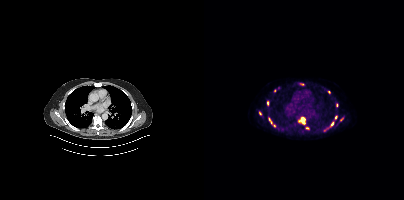
{"image_size":[404,200],"boxes_on":"pet_panel","coord_format":"x0,y0,x1,y1","partial":true,"lesion_bboxes":[[298,117,305,124],[269,118,271,123]],"small_foci_centers":[[332,123],[307,128],[329,92],[267,103],[336,117],[260,113],[336,105],[274,125]],"modality":"PSMA PET/CT","view":"axial","tracer":"[18F]PSMA-1007"}